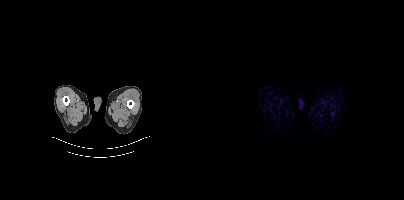
Negative for PSMA-avid disease on this slice. Left: CT. Right: PSMA PET, same axial level, [18F]PSMA-1007 tracer. Acquired on Siemens Biograph mCT Flow 20. PET matrix 200×200, 4.1 mm in-plane voxel size.